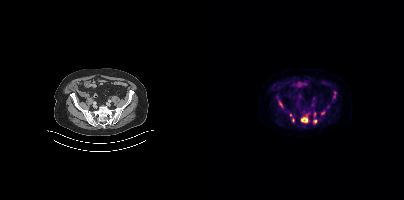
Technique: Paired axial CT (left) and PSMA PET (right), [18F]PSMA-1007 tracer. PET matrix 200×200, 4.1 mm in-plane voxel size.
Findings: Coordinates are pixels of the whole 404×200 image, on the PET (right) panel. PSMA-avid tumor lesion bounding boxes (x1, y1, x2, y2): x1=301 y1=115 x2=308 y2=122; x1=333 y1=91 x2=336 y2=98; x1=279 y1=101 x2=282 y2=107; x1=313 y1=111 x2=316 y2=116; x1=313 y1=119 x2=316 y2=123. Small PSMA-avid foci (2 to 4 PET voxels across) near (center x, center y): (322, 113); (293, 120); (290, 114).